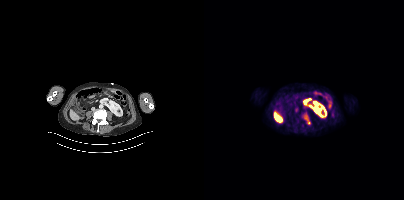
Technique: Two-panel axial: CT | PSMA PET, 18F-PSMA tracer. acquired on Siemens Biograph mCT Flow 20.
Findings: Coordinates are pixels of the whole 404×200 image, on the PET (right) panel. PSMA-avid tumor lesion bounding box (x0,y0,x1,y1): [304,115,310,124].